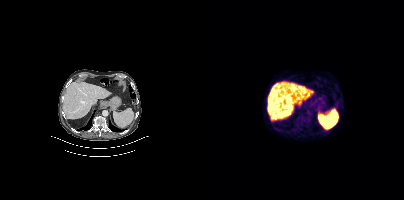
{"modality":"PSMA PET/CT","view":"axial","tracer":"18F","image_size":[404,200],"boxes_on":"pet_panel","coord_format":"x0,y0,x1,y1","psma_avid_lesions":false}